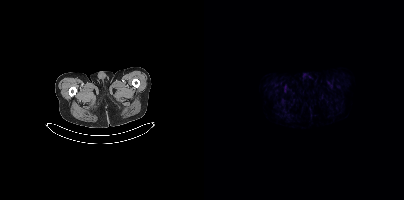
Two-panel axial: CT | PSMA PET, 18F tracer. Acquired on Siemens Biograph mCT Flow 20. PET matrix 200×200, 4.1 mm in-plane voxel size. No PSMA-avid tumor lesions on this slice.